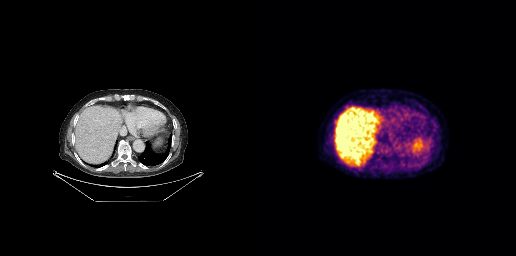
Technique: Left: CT. Right: PSMA PET, same axial level, 18F-PSMA tracer. slice 169 of 263.
Findings: This slice has no annotated PSMA-avid lesion.